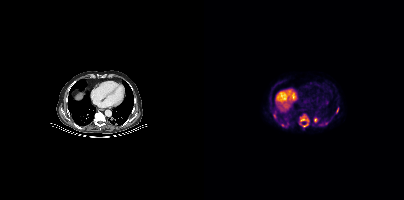
Coordinates are pixels of the whole 404×200 image, on the PET (right) panel. (showing 9 of 12 foci) PSMA-avid tumor lesion bounding box (x0, y0)-(x1, y1): (314, 118)-(317, 122). Small PSMA-avid foci (2 to 4 PET voxels across) near (center x, center y): (282, 125) / (307, 120) / (304, 126) / (303, 118) / (337, 109) / (326, 123) / (274, 115) / (307, 123).